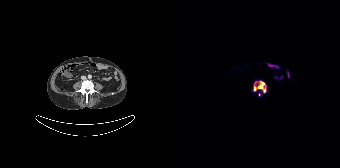
Coordinates are pixels of the whole 340×168 image, on the PET (right) panel. PSMA-avid tumor lesion bounding boxes:
| # | x0 | y0 | x1 | y1 |
|---|---|---|---|---|
| 1 | 252 | 80 | 266 | 93 |
Small PSMA-avid focus (2 to 4 PET voxels across) near (center x, center y): (259, 94).
Two-panel axial: CT | PSMA PET, [18F]PSMA-1007 tracer. Acquired on Siemens Biograph 64-4R TruePoint.